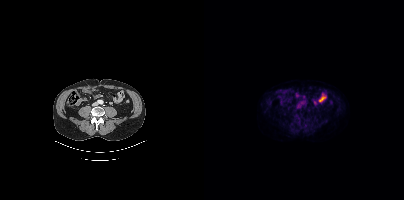
- Left: CT. Right: PSMA PET, same axial level, 18F-PSMA tracer
- acquired on Siemens Biograph mCT Flow 20
- PET matrix 200×200, 4.1 mm in-plane voxel size
Findings: No tumor lesions annotated on this slice.